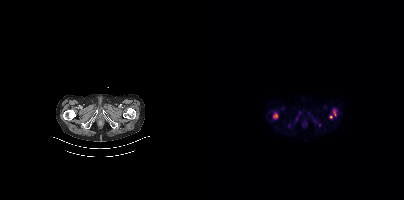
Technique: Left: CT. Right: PSMA PET, same axial level, [18F]PSMA-1007 tracer. PET matrix 200×200, 4.1 mm in-plane voxel size.
Findings: Coordinates are pixels of the whole 404×200 image, on the PET (right) panel. (showing 6 of 7 foci) PSMA-avid tumor lesion bounding boxes (x1, y1, x2, y2): x1=273 y1=112 x2=278 y2=119 / x1=333 y1=109 x2=336 y2=116 / x1=296 y1=117 x2=297 y2=121. Small PSMA-avid foci (2 to 4 PET voxels across) near (center x, center y): (330, 116) / (319, 125) / (288, 126).